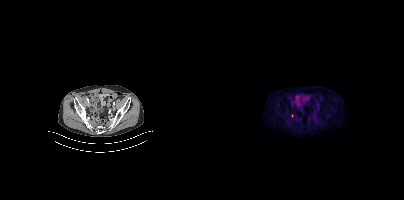
Findings: Coordinates are pixels of the whole 404×200 image, on the PET (right) panel. Small PSMA-avid focus (2 to 4 PET voxels across) near (center x, center y): (292, 116).
Technique: Left: CT. Right: PSMA PET, same axial level, [18F]PSMA-1007 tracer. acquired on Siemens Biograph mCT Flow 20. PET matrix 200×200, 4.1 mm in-plane voxel size.